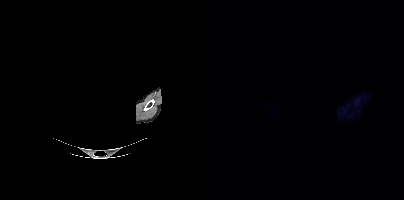
This slice has no annotated PSMA-avid lesion. A rectangle over the head was blacked out to remove identifiable facial features. Left: CT. Right: PSMA PET, same axial level, 18F-PSMA tracer. PET matrix 200×200, 4.1 mm in-plane voxel size.